- Two-panel axial: CT | PSMA PET, 18F tracer
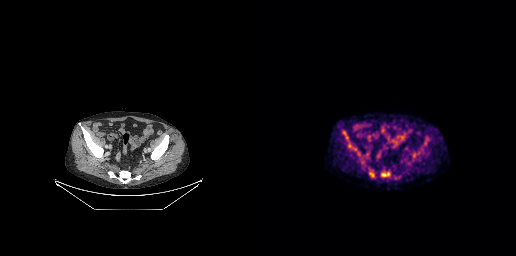
Findings: Coordinates are pixels of the whole 516×256 image, on the PET (right) panel. PSMA-avid tumor lesion bounding boxes (x0,y0,x1,y1): [381,172,389,176] [348,143,356,150] [424,137,428,144]. Small PSMA-avid foci (2 to 4 PET voxels across) near (center x, center y): (371, 174) (418, 152) (415, 153).